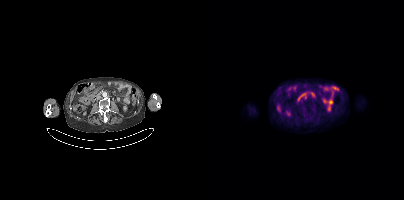
Technique: Paired axial CT (left) and PSMA PET (right), 18F-PSMA tracer. slice 169 of 417. PET matrix 200×200, 4.1 mm in-plane voxel size.
Findings: Coordinates are pixels of the whole 404×200 image, on the PET (right) panel. Small PSMA-avid focus (2 to 4 PET voxels across) near (center x, center y): (304, 97).